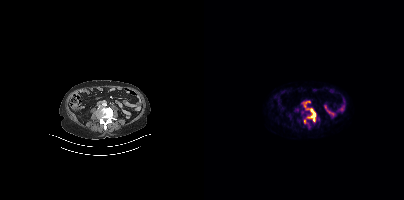
Findings: Coordinates are pixels of the whole 404×200 image, on the PET (right) panel. PSMA-avid tumor lesion bounding box (x0,y0,x1,y1): [303,104,316,121]. Small PSMA-avid foci (2 to 4 PET voxels across) near (center x, center y): (305, 121) (296, 109) (309, 126).
- Left: CT. Right: PSMA PET, same axial level, [68Ga]Ga-PSMA-11 tracer